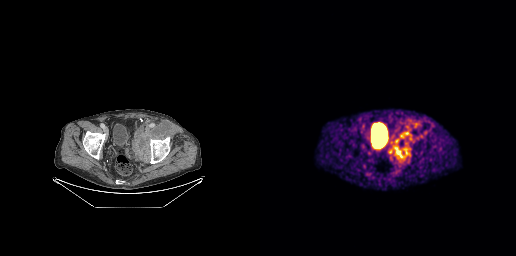
Coordinates are pixels of the whole 516×256 image, on the PET (right) panel. PSMA-avid tumor lesion bounding boxes (x0, y0)-(x1, y1): (393, 142)-(408, 159) / (401, 135)-(407, 138). Small PSMA-avid focus (2 to 4 PET voxels across) near (center x, center y): (406, 141).